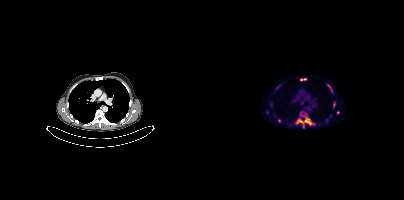
Technique: Two-panel axial: CT | PSMA PET, [18F]PSMA-1007 tracer. slice 274 of 403.
Findings: Coordinates are pixels of the whole 404×200 image, on the PET (right) panel. (showing 8 of 11 foci) PSMA-avid tumor lesion bounding boxes (x0,y0,x1,y1): [295,111,315,128]; [300,78,306,80]; [333,101,335,107]. Small PSMA-avid foci (2 to 4 PET voxels across) near (center x, center y): (279, 120); (331, 90); (338, 112); (280, 84); (326, 120).